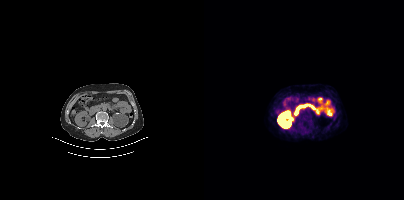
This slice has no annotated PSMA-avid lesion. Paired axial CT (left) and PSMA PET (right), [68Ga]Ga-PSMA-11 tracer. Slice position z = -813 mm. PET matrix 200×200, 4.1 mm in-plane voxel size.